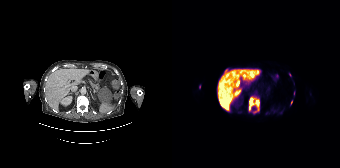
Paired axial CT (left) and PSMA PET (right), 18F-PSMA tracer. Coordinates are pixels of the whole 340×168 image, on the PET (right) panel. (showing 3 of 6 foci) PSMA-avid tumor lesion bounding box (x0,y0,x1,y1): [248,95,259,113]. Small PSMA-avid foci (2 to 4 PET voxels across) near (center x, center y): (226, 70); (291, 102).